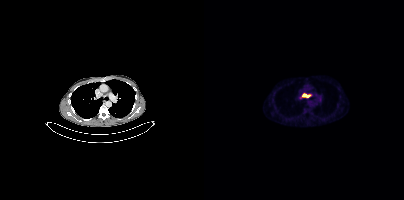
Left: CT. Right: PSMA PET, same axial level, 18F-PSMA tracer. Coordinates are pixels of the whole 404×200 image, on the PET (right) panel. PSMA-avid tumor lesion bounding box (x0,y0,x1,y1): [300,94,309,98].